modality: PSMA PET/CT | tracer: 18F-PSMA | view: axial
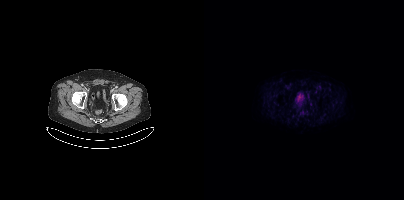
Negative for PSMA-avid disease on this slice.